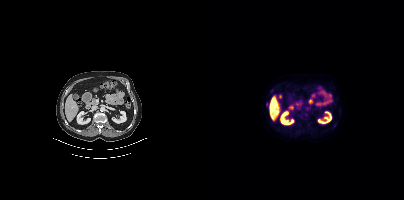
Findings: Coordinates are pixels of the whole 404×200 image, on the PET (right) panel. Small PSMA-avid focus (2 to 4 PET voxels across) near (center x, center y): (266, 104).
- Left: CT. Right: PSMA PET, same axial level, 18F-PSMA tracer
- PET matrix 200×200, 4.1 mm in-plane voxel size